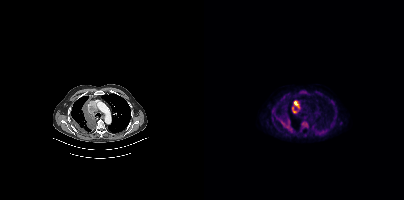
{"image_size":[404,200],"boxes_on":"pet_panel","coord_format":"x0,y0,x1,y1","lesion_bboxes":[[281,118,292,131],[294,101,299,108],[299,90,305,94],[292,107,296,112]],"modality":"PSMA PET/CT","view":"axial","tracer":"18F-PSMA"}